Technique: Left: CT. Right: PSMA PET, same axial level, 18F tracer. acquired on GE Discovery 690.
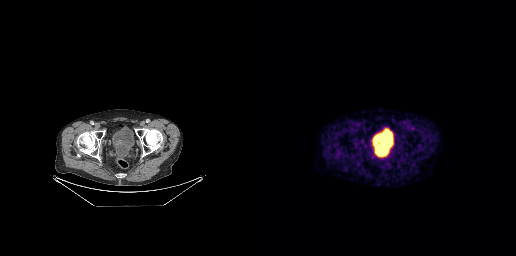
Findings: This slice has no annotated PSMA-avid lesion.